Paired axial CT (left) and PSMA PET (right), [18F]PSMA-1007 tracer. Slice position z = -520 mm.
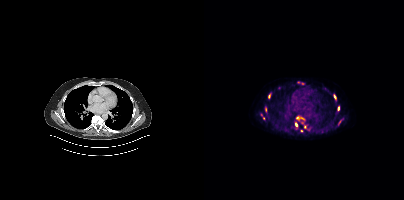
Coordinates are pixels of the whole 404×200 image, on the PET (right) panel. (showing 7 of 10 foci) PSMA-avid tumor lesion bounding boxes (x1, y1, x2, y2): x1=296 y1=116 x2=304 y2=119; x1=295 y1=122 x2=297 y2=126; x1=334 y1=95 x2=336 y2=99; x1=338 y1=106 x2=339 y2=110. Small PSMA-avid foci (2 to 4 PET voxels across) near (center x, center y): (269, 96); (305, 127); (301, 130).